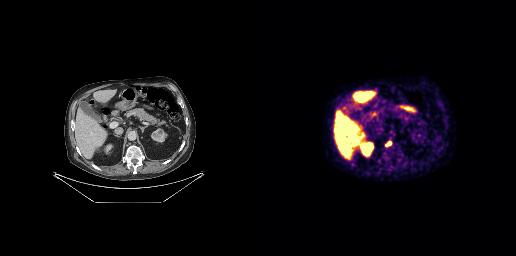
Two-panel axial: CT | PSMA PET, 18F-PSMA tracer. Acquired on GE Discovery 690. Slice 146 of 263. PET matrix 256×256, 2.7 mm in-plane voxel size. Coordinates are pixels of the whole 516×256 image, on the PET (right) panel. PSMA-avid tumor lesion bounding box (x1, y1, x2, y2): x1=385 y1=141 x2=391 y2=146.